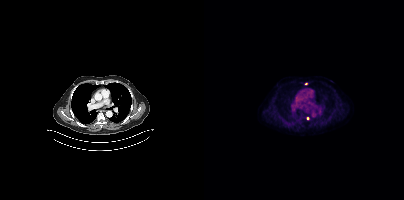
Left: CT. Right: PSMA PET, same axial level, 18F tracer. Acquired on Siemens Biograph mCT Flow 20. Slice 272 of 393. Coordinates are pixels of the whole 404×200 image, on the PET (right) panel. Small PSMA-avid foci (2 to 4 PET voxels across) near (center x, center y): (306, 83) (307, 118).